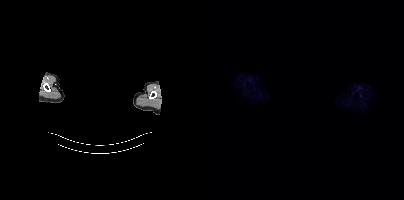
{"image_size":[404,200],"boxes_on":"pet_panel","coord_format":"x0,y0,x1,y1","psma_avid_lesions":false,"deidentification":"face masked with black rectangle","modality":"PSMA PET/CT","view":"axial","tracer":"18F-PSMA"}